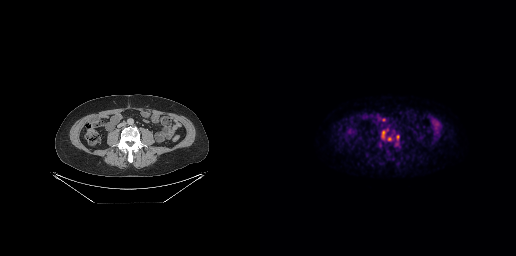
Coordinates are pixels of the whole 516×256 image, on the PET (right) panel. (showing 4 of 5 foci) PSMA-avid tumor lesion bounding boxes (x1, y1, x2, y2): x1=381 y1=130 x2=385 y2=138 | x1=396 y1=135 x2=399 y2=139. Small PSMA-avid foci (2 to 4 PET voxels across) near (center x, center y): (389, 138) | (383, 119).